Head region blanked for anonymization (face removed).
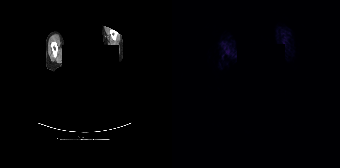
This slice has no annotated PSMA-avid lesion.